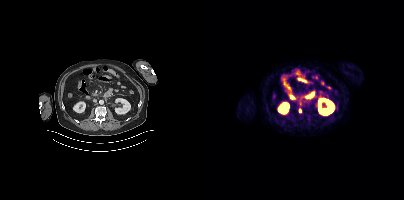
Coordinates are pixels of the whole 404×200 image, on the PET (right) panel. Small PSMA-avid focus (2 to 4 PET voxels across) near (center x, center y): (300, 110).